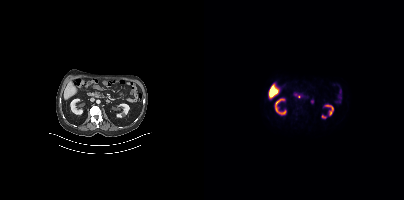
No PSMA-avid tumor lesions on this slice.
modality: PSMA PET/CT | tracer: 18F | view: axial | PET matrix: 200×200